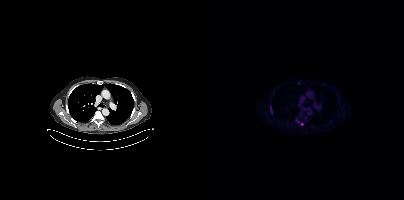
Coordinates are pixels of the whole 404×200 image, on the PET (right) panel. PSMA-avid tumor lesion bounding box (x0, y0)-(x1, y1): (270, 106)-(272, 113). Small PSMA-avid foci (2 to 4 PET voxels across) near (center x, center y): (302, 124); (297, 120).